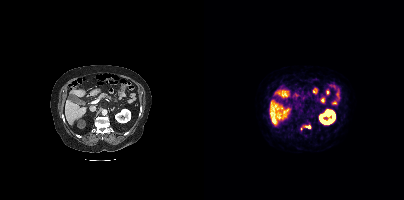
{"modality":"PSMA PET/CT","view":"axial","tracer":"68Ga","image_size":[404,200],"boxes_on":"pet_panel","coord_format":"x0,y0,x1,y1","lesion_bboxes":[[303,125,311,128]],"small_foci_centers":[[301,128]]}